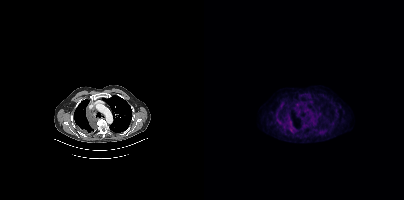
{"modality":"PSMA PET/CT","view":"axial","tracer":"18F-PSMA","image_size":[404,200],"boxes_on":"pet_panel","coord_format":"x0,y0,x1,y1","lesion_bboxes":[[287,122,295,131]]}